Left: CT. Right: PSMA PET, same axial level, 18F tracer. PET matrix 200×200, 4.1 mm in-plane voxel size.
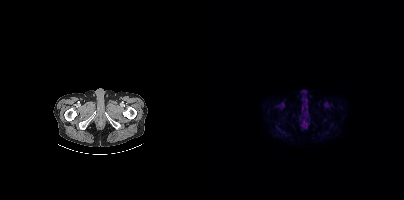
Negative for PSMA-avid disease on this slice.